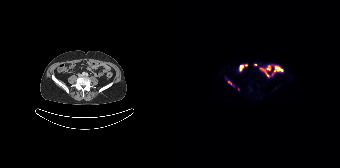
{"image_size":[340,168],"boxes_on":"pet_panel","coord_format":"x0,y0,x1,y1","lesion_bboxes":[],"small_foci_centers":[[229,82]],"modality":"PSMA PET/CT","view":"axial","tracer":"[18F]PSMA-1007"}